Two-panel axial: CT | PSMA PET, 18F-PSMA tracer. Slice position z = -924 mm.
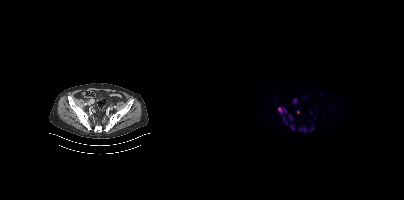
Coordinates are pixels of the whole 404×200 image, on the PET (right) panel. PSMA-avid tumor lesion bounding boxes (partial; 2 more foci not listed):
| # | x0 | y0 | x1 | y1 |
|---|---|---|---|---|
| 1 | 293 | 98 | 297 | 103 |
| 2 | 309 | 126 | 313 | 131 |
| 3 | 299 | 128 | 306 | 131 |
| 4 | 278 | 107 | 282 | 112 |
| 5 | 289 | 114 | 292 | 120 |
| 6 | 291 | 124 | 294 | 128 |
Small PSMA-avid focus (2 to 4 PET voxels across) near (center x, center y): (298, 112).